Technique: Two-panel axial: CT | PSMA PET, 68Ga tracer. acquired on Siemens Biograph 64-4R TruePoint. PET matrix 168×168, 4.1 mm in-plane voxel size.
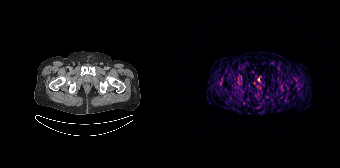
Findings: No tumor lesions annotated on this slice.